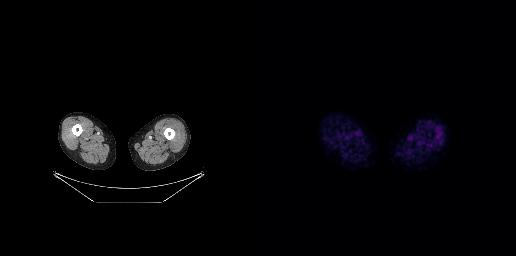
{"modality":"PSMA PET/CT","view":"axial","tracer":"18F-PSMA","image_size":[516,256],"boxes_on":"pet_panel","coord_format":"x0,y0,x1,y1","psma_avid_lesions":false}